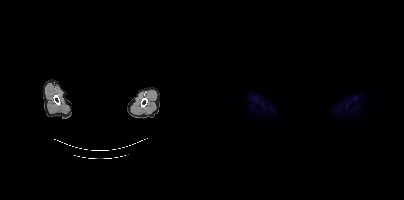
{"modality":"PSMA PET/CT","view":"axial","tracer":"18F-PSMA","image_size":[404,200],"boxes_on":"pet_panel","coord_format":"x0,y0,x1,y1","deidentification":"head region blacked out before release","psma_avid_lesions":false}